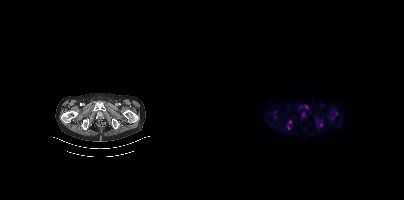
Technique: Left: CT. Right: PSMA PET, same axial level, [18F]PSMA-1007 tracer. PET matrix 200×200, 4.1 mm in-plane voxel size.
Findings: Coordinates are pixels of the whole 404×200 image, on the PET (right) panel. (showing 8 of 10 foci) PSMA-avid tumor lesion bounding boxes (x0, y0)-(x1, y1): (288, 120)-(291, 124) | (305, 104)-(307, 108) | (330, 115)-(334, 119). Small PSMA-avid foci (2 to 4 PET voxels across) near (center x, center y): (321, 124) | (288, 127) | (303, 115) | (336, 113) | (301, 106).